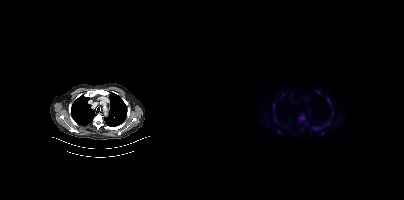
Coordinates are pixels of the whole 404×200 image, on the PET (right) panel. (showing 10 of 11 foci) PSMA-avid tumor lesion bounding boxes (x0, y0)-(x1, y1): (299, 115)-(304, 121); (312, 127)-(321, 130); (327, 98)-(331, 104); (324, 122)-(329, 127); (273, 103)-(274, 109); (274, 117)-(277, 121). Small PSMA-avid foci (2 to 4 PET voxels across) near (center x, center y): (317, 91); (279, 132); (322, 133); (332, 113).
modality: PSMA PET/CT | tracer: 18F-PSMA | view: axial | PET matrix: 200×200